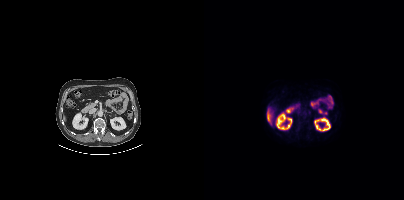
Technique: Two-panel axial: CT | PSMA PET, [18F]PSMA-1007 tracer. slice position z = -1184 mm. PET matrix 200×200, 4.1 mm in-plane voxel size.
Findings: Coordinates are pixels of the whole 404×200 image, on the PET (right) panel. Small PSMA-avid focus (2 to 4 PET voxels across) near (center x, center y): (309, 113).